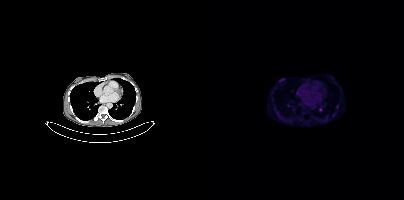
Findings: Coordinates are pixels of the whole 404×200 image, on the PET (right) panel. (showing 4 of 5 foci) Small PSMA-avid foci (2 to 4 PET voxels across) near (center x, center y): (337, 106) (297, 92) (288, 105) (334, 115).
Technique: Two-panel axial: CT | PSMA PET, 18F tracer. acquired on Siemens Biograph mCT Flow 20. slice 275 of 448. PET matrix 200×200, 4.1 mm in-plane voxel size.